modality: PSMA PET/CT | tracer: 18F-PSMA | view: axial
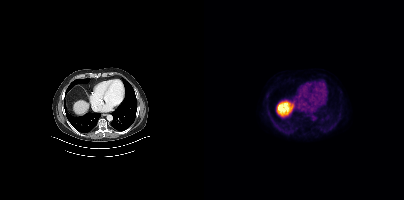
No PSMA-avid tumor lesions on this slice.